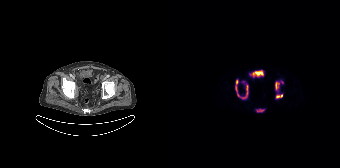
Coordinates are pixels of the whole 340×168 image, on the PET (right) panel. PSMA-avid tumor lesion bounding boxes (x0,y0,x1,y1): [235,79,248,99] [275,81,279,91] [276,94,282,98] [257,109,264,111]. Small PSMA-avid foci (2 to 4 PET voxels across) near (center x, center y): (282, 82) (243, 81).